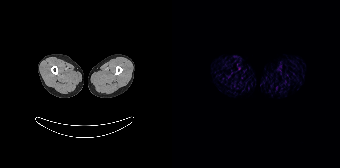
No tumor lesions annotated on this slice. Paired axial CT (left) and PSMA PET (right), [68Ga]Ga-PSMA-11 tracer. Slice position z = -1810 mm.